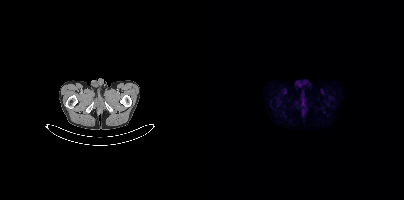
{"modality":"PSMA PET/CT","view":"axial","tracer":"18F-PSMA","image_size":[404,200],"boxes_on":"pet_panel","coord_format":"x0,y0,x1,y1","psma_avid_lesions":false}